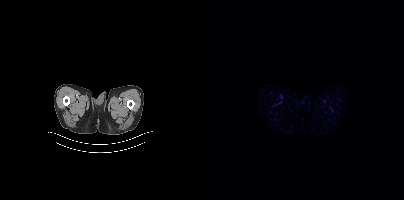
Left: CT. Right: PSMA PET, same axial level, [18F]PSMA-1007 tracer. No tumor lesions annotated on this slice.